Left: CT. Right: PSMA PET, same axial level, [18F]PSMA-1007 tracer. Slice 138 of 454. PET matrix 200×200, 4.1 mm in-plane voxel size.
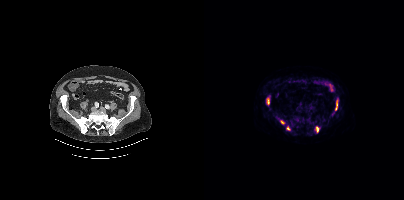
Coordinates are pixels of the whole 404×200 image, on the PET (right) panel. PSMA-avid tumor lesion bounding boxes (x0, y0)-(x1, y1): (335, 99)-(338, 110); (315, 126)-(319, 132); (267, 98)-(269, 104); (286, 126)-(290, 130). Small PSMA-avid focus (2 to 4 PET voxels across) near (center x, center y): (282, 121).